Two-panel axial: CT | PSMA PET, [18F]PSMA-1007 tracer. Slice 230 of 389. PET matrix 200×200, 4.1 mm in-plane voxel size.
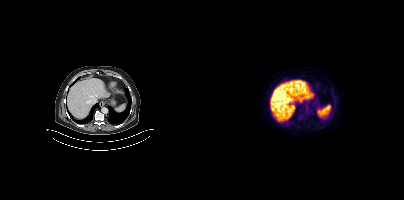
Negative for PSMA-avid disease on this slice.